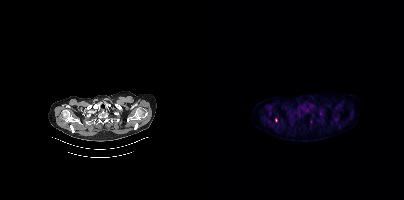
Left: CT. Right: PSMA PET, same axial level, 18F-PSMA tracer. Coordinates are pixels of the whole 404×200 image, on the PET (right) panel. (showing 1 of 2 foci) Small PSMA-avid focus (2 to 4 PET voxels across) near (center x, center y): (276, 120).